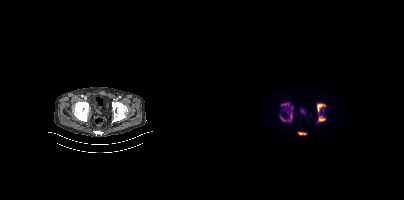
Technique: Paired axial CT (left) and PSMA PET (right), 18F-PSMA tracer. PET matrix 200×200, 4.1 mm in-plane voxel size.
Findings: Coordinates are pixels of the whole 404×200 image, on the PET (right) panel. PSMA-avid tumor lesion bounding boxes (x0,y0,x1,y1): [317,104,325,112]; [319,115,325,121]; [298,132,306,135]; [288,112,292,120]; [281,103,288,105]; [280,116,285,121].